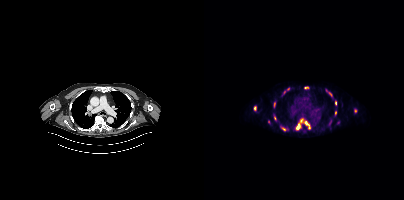
Technique: Left: CT. Right: PSMA PET, same axial level, 18F tracer. slice position z = -1012 mm.
Findings: Coordinates are pixels of the whole 404×200 image, on the PET (right) panel. (showing 13 of 15 foci) PSMA-avid tumor lesion bounding boxes (x1, y1, x2, y2): x1=296 y1=119 x2=303 y2=129; x1=305 y1=121 x2=310 y2=129; x1=304 y1=87 x2=308 y2=88; x1=335 y1=101 x2=336 y2=105. Small PSMA-avid foci (2 to 4 PET voxels across) near (center x, center y): (283, 129); (288, 89); (355, 110); (335, 112); (284, 92); (330, 94); (254, 108); (274, 104); (274, 118).